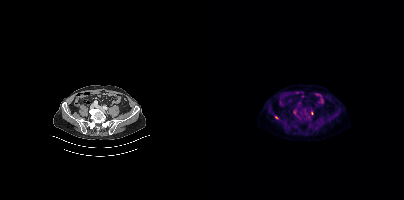
Findings: Coordinates are pixels of the whole 404×200 image, on the PET (right) panel. PSMA-avid tumor lesion bounding box (x0,y0,x1,y1): [293,110,296,115]. Small PSMA-avid foci (2 to 4 PET voxels across) near (center x, center y): (312, 112), (276, 117).
- Left: CT. Right: PSMA PET, same axial level, 18F tracer
- slice 149 of 442